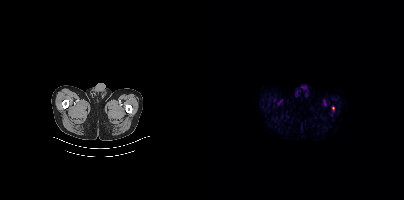
Technique: Paired axial CT (left) and PSMA PET (right), [18F]PSMA-1007 tracer. acquired on Siemens Biograph mCT Flow 20. slice 10 of 381. PET matrix 200×200, 4.1 mm in-plane voxel size.
Findings: This slice has no annotated PSMA-avid lesion.